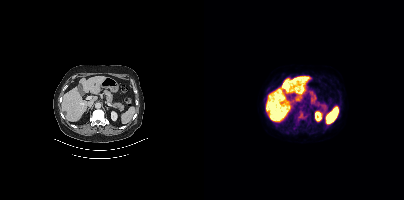
{"modality":"PSMA PET/CT","view":"axial","tracer":"[18F]PSMA-1007","image_size":[404,200],"boxes_on":"pet_panel","coord_format":"x0,y0,x1,y1","lesion_bboxes":[[294,110,310,124]]}